Paired axial CT (left) and PSMA PET (right), 18F-PSMA tracer.
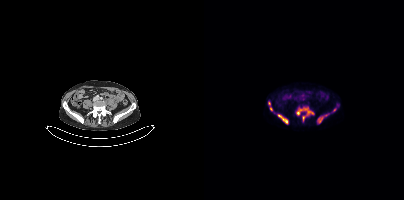
Coordinates are pixels of the whole 404×200 image, on the PET (right) panel. PSMA-avid tumor lesion bounding boxes (x1, y1, x2, y2): x1=296 y1=106 x2=314 y2=121; x1=277 y1=114 x2=288 y2=124; x1=317 y1=114 x2=328 y2=123; x1=268 y1=101 x2=272 y2=111. Small PSMA-avid focus (2 to 4 PET voxels across) near (center x, center y): (334, 109).